Left: CT. Right: PSMA PET, same axial level, [18F]PSMA-1007 tracer. Slice 247 of 429.
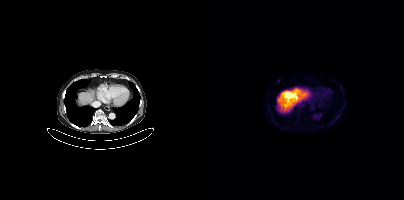
Only PSMA-avid lesion pieces thinner than 2 PET voxels on this slice (not listed).